Two-panel axial: CT | PSMA PET, 68Ga-PSMA tracer. Slice position z = -835 mm.
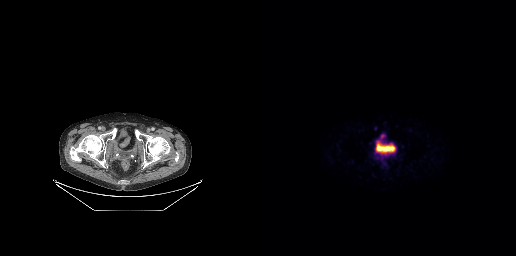
Negative for PSMA-avid disease on this slice.